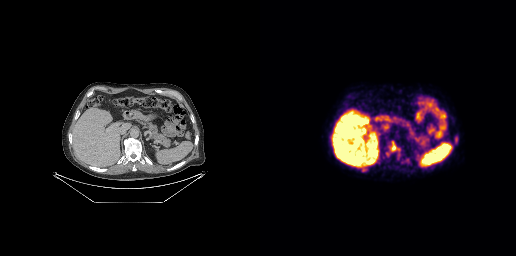
{"modality":"PSMA PET/CT","view":"axial","tracer":"[18F]PSMA-1007","image_size":[516,256],"boxes_on":"pet_panel","coord_format":"x0,y0,x1,y1","lesion_bboxes":[[391,142,396,150]]}